- Two-panel axial: CT | PSMA PET, 18F tracer
- acquired on Siemens Biograph mCT Flow 20
- slice 272 of 429
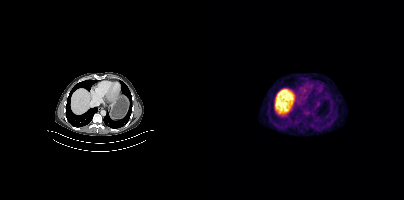
Findings: No PSMA-avid tumor lesions on this slice.